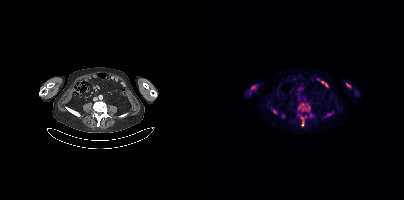
Technique: Left: CT. Right: PSMA PET, same axial level, 18F-PSMA tracer. acquired on Siemens Biograph mCT Flow 20. PET matrix 200×200, 4.1 mm in-plane voxel size.
Findings: Coordinates are pixels of the whole 404×200 image, on the PET (right) panel. PSMA-avid tumor lesion bounding boxes (x0,y0,x1,y1): [298,103,310,111]; [300,116,306,126]; [346,83,350,86]; [273,109,276,113]. Small PSMA-avid foci (2 to 4 PET voxels across) near (center x, center y): (310, 115); (328, 114); (283, 116).